de-identification: head region blacked out before release | modality: PSMA PET/CT | tracer: [18F]PSMA-1007 | view: axial | PET matrix: 200×200
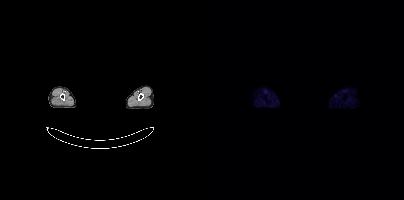
This slice has no annotated PSMA-avid lesion.